Head region blanked for anonymization (face removed).
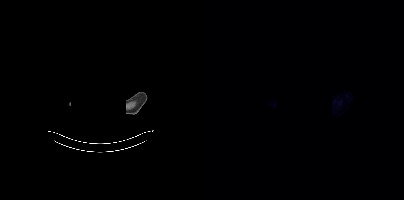
Negative for PSMA-avid disease on this slice.